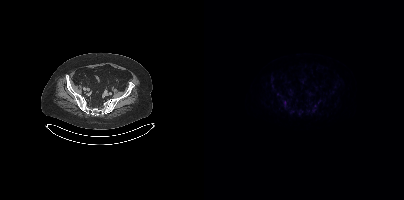
No PSMA-avid tumor lesions on this slice.